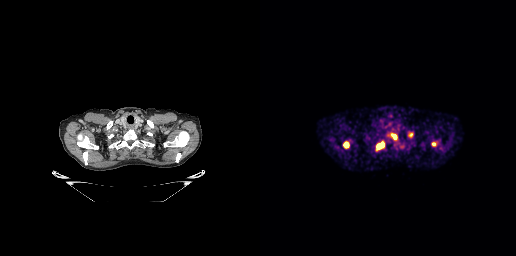
Findings: Coordinates are pixels of the whole 516×256 image, on the PET (right) panel. PSMA-avid tumor lesion bounding boxes (x1, y1, x2, y2): x1=377 y1=142 x2=384 y2=148 / x1=343 y1=141 x2=349 y2=148 / x1=391 y1=133 x2=397 y2=139 / x1=408 y1=133 x2=413 y2=137. Small PSMA-avid focus (2 to 4 PET voxels across) near (center x, center y): (433, 143).
Technique: Two-panel axial: CT | PSMA PET, 68Ga tracer. slice position z = -324 mm. PET matrix 256×256, 2.7 mm in-plane voxel size.